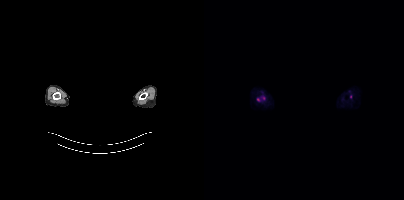
{"modality":"PSMA PET/CT","view":"axial","tracer":"18F-PSMA","image_size":[404,200],"boxes_on":"pet_panel","coord_format":"x0,y0,x1,y1","redaction":"facial region redacted","partial":true,"lesion_bboxes":[],"small_foci_centers":[[258,99],[350,96]]}